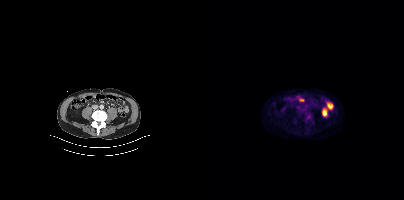
{"modality":"PSMA PET/CT","view":"axial","tracer":"18F","image_size":[404,200],"boxes_on":"pet_panel","coord_format":"x0,y0,x1,y1","partial":true,"lesion_bboxes":[]}